Technique: Paired axial CT (left) and PSMA PET (right), 18F-PSMA tracer. slice 185 of 435.
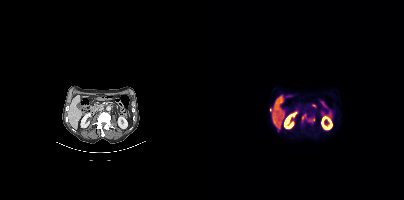
Findings: Coordinates are pixels of the whole 404×200 image, on the PET (right) panel. (showing 1 of 2 foci) PSMA-avid tumor lesion bounding box (x1, y1, x2, y2): x1=302 y1=113 x2=314 y2=122.